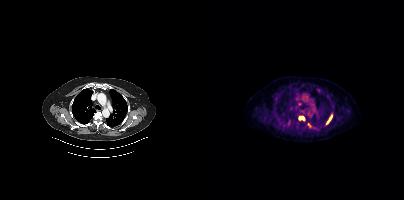
{"modality":"PSMA PET/CT","view":"axial","tracer":"18F-PSMA","image_size":[404,200],"boxes_on":"pet_panel","coord_format":"x0,y0,x1,y1","partial":true,"lesion_bboxes":[[327,115,332,123],[299,116,304,119],[308,123,311,127]],"small_foci_centers":[[299,103]]}